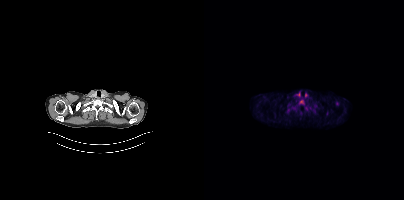
Paired axial CT (left) and PSMA PET (right), 18F-PSMA tracer. PET matrix 200×200, 4.1 mm in-plane voxel size. Only PSMA-avid lesion pieces thinner than 2 PET voxels on this slice (not listed).